modality: PSMA PET/CT | tracer: 18F | view: axial | PET matrix: 200×200
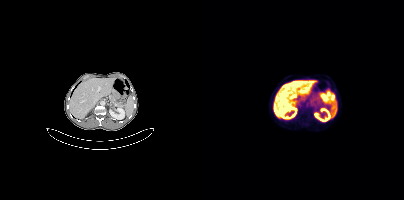
Coordinates are pixels of the whole 404×200 image, on the PET (right) panel. Small PSMA-avid focus (2 to 4 PET voxels across) near (center x, center y): (303, 109).